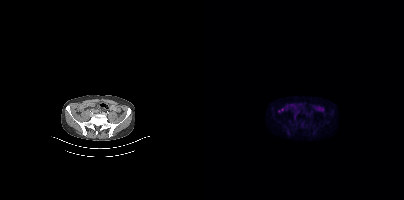
Coordinates are pixels of the whole 404×200 image, on the PET (right) panel. Small PSMA-avid focus (2 to 4 PET voxels across) near (center x, center y): (279, 111). Two-panel axial: CT | PSMA PET, 18F tracer. PET matrix 200×200, 4.1 mm in-plane voxel size.